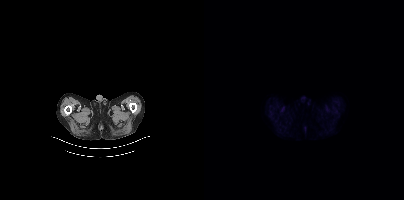
{"modality":"PSMA PET/CT","view":"axial","tracer":"[18F]PSMA-1007","image_size":[404,200],"boxes_on":"pet_panel","coord_format":"x0,y0,x1,y1","psma_avid_lesions":false}